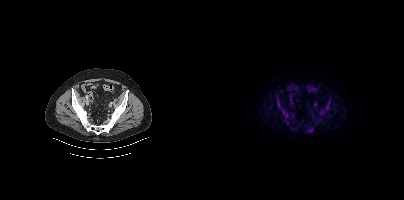
Coordinates are pixels of the whole 404×200 image, on the PET (right) panel. PSMA-avid tumor lesion bounding boxes (x0,y0,x1,y1): [280,107,288,121] [307,126,313,133] [321,108,328,112] [276,97,280,103] [327,102,330,106] [310,118,313,122]. Small PSMA-avid foci (2 to 4 PET voxels across) near (center x, center y): (294, 129) (293, 123).